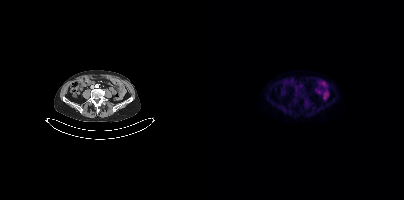
- Two-panel axial: CT | PSMA PET, [18F]PSMA-1007 tracer
- acquired on Siemens Biograph mCT Flow 20
- slice 142 of 413
Findings: This slice has no annotated PSMA-avid lesion.